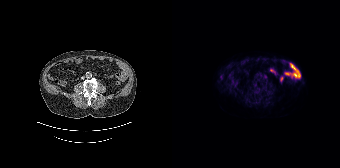
Paired axial CT (left) and PSMA PET (right), 18F tracer. Acquired on Siemens Biograph 64-4R TruePoint. Slice 57 of 165. No PSMA-avid tumor lesions on this slice.